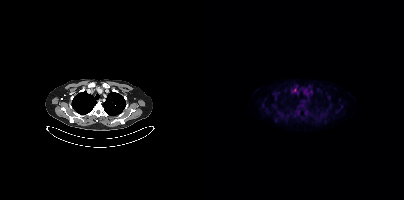
Left: CT. Right: PSMA PET, same axial level, 18F tracer. Slice 338 of 431. PET matrix 200×200, 4.1 mm in-plane voxel size. Coordinates are pixels of the whole 404×200 image, on the PET (right) panel. Small PSMA-avid focus (2 to 4 PET voxels across) near (center x, center y): (294, 89).